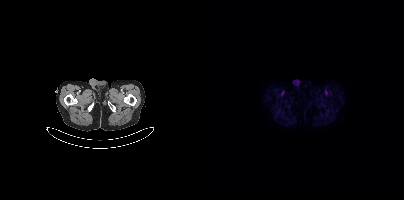
{"modality":"PSMA PET/CT","view":"axial","tracer":"18F","image_size":[404,200],"boxes_on":"pet_panel","coord_format":"x0,y0,x1,y1","psma_avid_lesions":false}